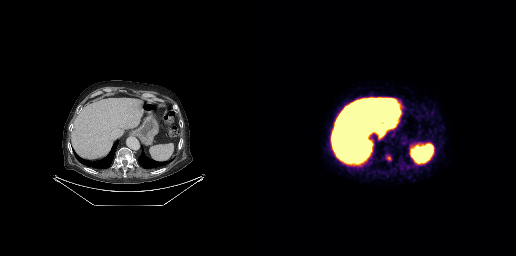
modality: PSMA PET/CT | tracer: [18F]PSMA-1007 | view: axial | PET matrix: 256×256
Coordinates are pixels of the whole 516×256 image, on the PET (right) panel. PSMA-avid tumor lesion bounding box (x0,y0,x1,y1): [386,155,391,160].